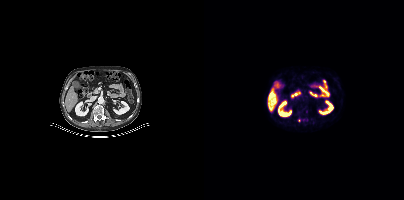
{"modality":"PSMA PET/CT","view":"axial","tracer":"[18F]PSMA-1007","image_size":[404,200],"boxes_on":"pet_panel","coord_format":"x0,y0,x1,y1","lesion_bboxes":[],"small_foci_centers":[[299,120]]}